modality: PSMA PET/CT | tracer: 18F | view: axial | PET matrix: 200×200
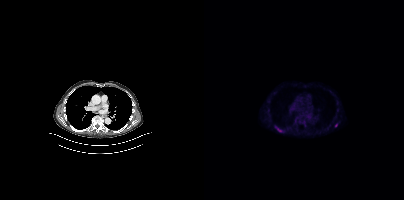
Coordinates are pixels of the whole 404×200 image, on the PET (right) panel. PSMA-avid tumor lesion bounding box (x0, y0)-(x1, y1): (275, 127)-(282, 131). Small PSMA-avid focus (2 to 4 PET voxels across) near (center x, center y): (336, 125).